Left: CT. Right: PSMA PET, same axial level, 18F-PSMA tracer. Slice 114 of 407.
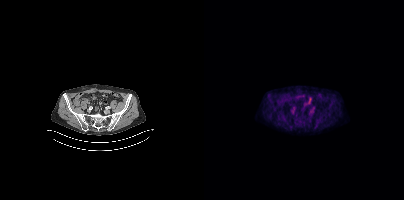
No tumor lesions annotated on this slice.